- Paired axial CT (left) and PSMA PET (right), [18F]PSMA-1007 tracer
- slice position z = -54 mm
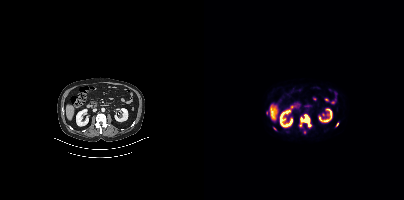
Findings: Coordinates are pixels of the whole 404×200 image, on the PET (right) panel. (showing 4 of 5 foci) PSMA-avid tumor lesion bounding box (x0,y0,x1,y1): [300,115,310,127]. Small PSMA-avid foci (2 to 4 PET voxels across) near (center x, center y): (274, 128); (337, 124); (304, 132).